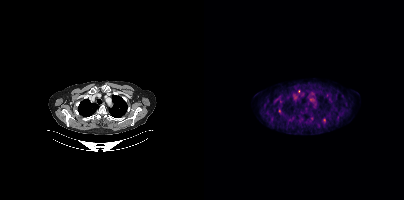
Coordinates are pixels of the whole 404×200 image, on the PET (right) panel. Small PSMA-avid foci (2 to 4 PET voxels across) near (center x, center y): (279, 111); (324, 119). Two-panel axial: CT | PSMA PET, 18F tracer. PET matrix 200×200, 4.1 mm in-plane voxel size.